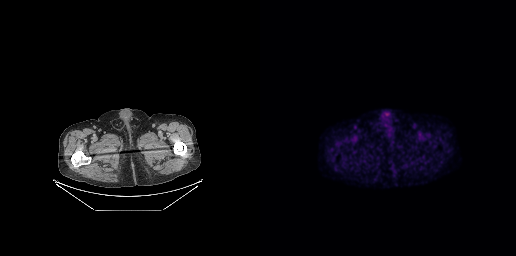
Findings: Negative for PSMA-avid disease on this slice.
- Left: CT. Right: PSMA PET, same axial level, 18F tracer
- slice position z = -770 mm
- PET matrix 256×256, 2.7 mm in-plane voxel size